Two-panel axial: CT | PSMA PET, [18F]PSMA-1007 tracer. Slice 127 of 165.
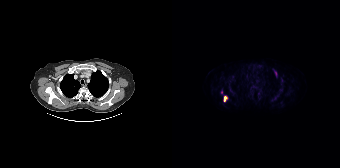
Coordinates are pixels of the whole 340×168 image, on the PET (right) panel. PSMA-avid tumor lesion bounding box (x1, y1, x2, y2): x1=223 y1=96 x2=227 y2=101. Small PSMA-avid focus (2 to 4 PET voxels across) near (center x, center y): (221, 92).